Paired axial CT (left) and PSMA PET (right), 18F tracer. PET matrix 200×200, 4.1 mm in-plane voxel size.
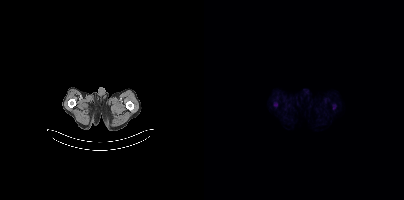
This slice has no annotated PSMA-avid lesion.